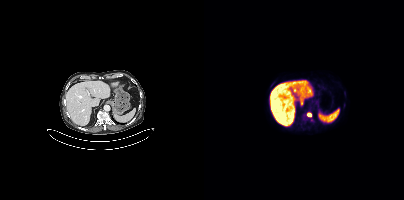
{"modality":"PSMA PET/CT","view":"axial","tracer":"18F","image_size":[404,200],"boxes_on":"pet_panel","coord_format":"x0,y0,x1,y1","lesion_bboxes":[[303,113,311,116]],"small_foci_centers":[[311,119],[271,85]]}